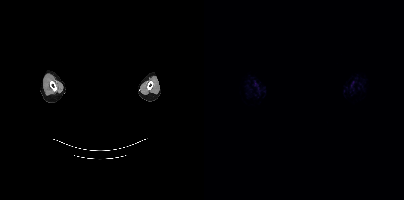
Paired axial CT (left) and PSMA PET (right), 18F-PSMA tracer. Acquired on Siemens Biograph mCT Flow 20. PET matrix 200×200, 4.1 mm in-plane voxel size. De-identified by setting a box covering the face to black before release. No tumor lesions annotated on this slice.